- Left: CT. Right: PSMA PET, same axial level, [68Ga]Ga-PSMA-11 tracer
- acquired on GE Discovery 690
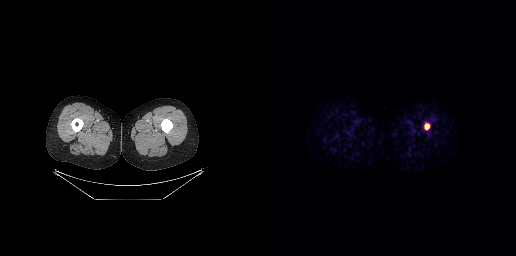
Findings: Coordinates are pixels of the whole 516×256 image, on the PET (right) panel. PSMA-avid tumor lesion bounding box (x0, y0)-(x1, y1): (424, 123)-(429, 129).